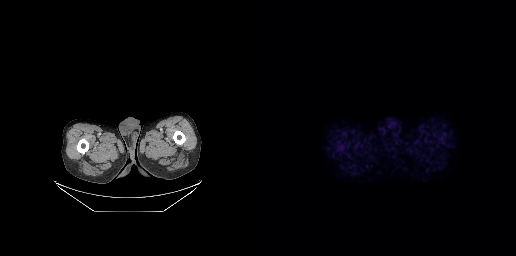
- Two-panel axial: CT | PSMA PET, 18F tracer
Findings: No PSMA-avid tumor lesions on this slice.